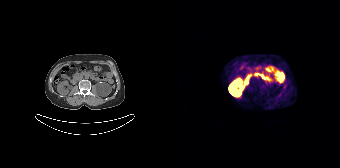
No tumor lesions annotated on this slice. Left: CT. Right: PSMA PET, same axial level, [68Ga]Ga-PSMA-11 tracer.